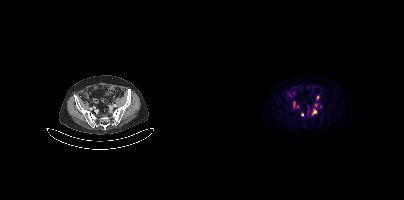
{"image_size":[404,200],"boxes_on":"pet_panel","coord_format":"x0,y0,x1,y1","partial":true,"lesion_bboxes":[[311,110,316,115],[293,101,294,107]],"small_foci_centers":[[302,114],[315,104],[297,106]],"modality":"PSMA PET/CT","view":"axial","tracer":"[18F]PSMA-1007"}